The head region is masked for de-identification.
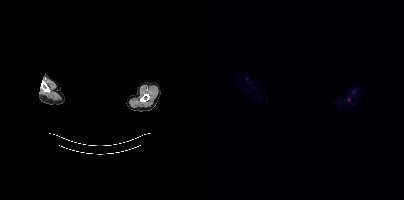
Coordinates are pixels of the whole 404×200 image, on the PET (right) panel. Small PSMA-avid focus (2 to 4 PET voxels across) near (center x, center y): (348, 99).